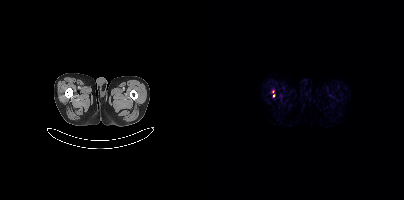
Paired axial CT (left) and PSMA PET (right), 18F-PSMA tracer. Slice 10 of 419. Coordinates are pixels of the whole 404×200 image, on the PET (right) panel. (showing 1 of 2 foci) Small PSMA-avid focus (2 to 4 PET voxels across) near (center x, center y): (273, 95).